modality: PSMA PET/CT | tracer: [18F]PSMA-1007 | view: axial
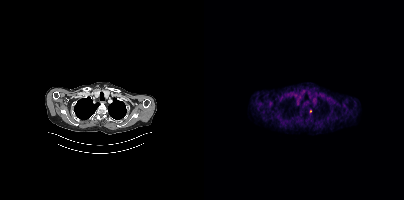
Coordinates are pixels of the whole 404×200 image, on the PET (right) panel. Small PSMA-avid focus (2 to 4 PET voxels across) near (center x, center y): (310, 111).